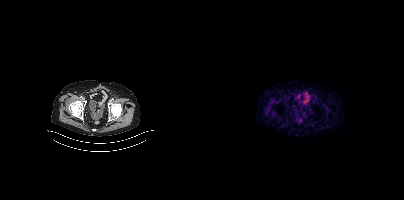
Left: CT. Right: PSMA PET, same axial level, [68Ga]Ga-PSMA-11 tracer. PET matrix 200×200, 4.1 mm in-plane voxel size. This slice has no annotated PSMA-avid lesion.